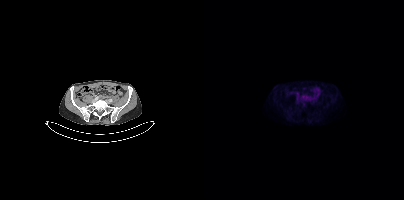
{"image_size":[404,200],"boxes_on":"pet_panel","coord_format":"x0,y0,x1,y1","psma_avid_lesions":false,"modality":"PSMA PET/CT","view":"axial","tracer":"18F"}